Left: CT. Right: PSMA PET, same axial level, [18F]PSMA-1007 tracer. PET matrix 200×200, 4.1 mm in-plane voxel size.
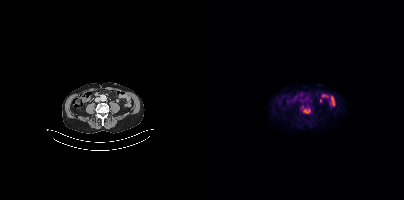
Coordinates are pixels of the whole 404×200 image, on the PET (right) panel. PSMA-avid tumor lesion bounding boxes:
| # | x0 | y0 | x1 | y1 |
|---|---|---|---|---|
| 1 | 303 | 108 | 310 | 113 |
Small PSMA-avid focus (2 to 4 PET voxels across) near (center x, center y): (302, 106).